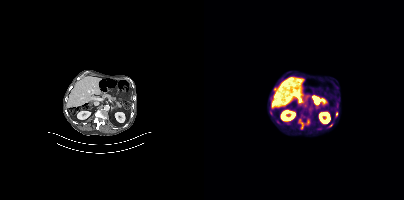
- Paired axial CT (left) and PSMA PET (right), [18F]PSMA-1007 tracer
- acquired on Siemens Biograph mCT Flow 20
- slice position z = -1266 mm
Findings: Coordinates are pixels of the whole 404×200 image, on the PET (right) panel. PSMA-avid tumor lesion bounding box (x0,y0,x1,y1): [300,120,309,129]. Small PSMA-avid foci (2 to 4 PET voxels across) near (center x, center y): (330, 125), (273, 89), (336, 113).